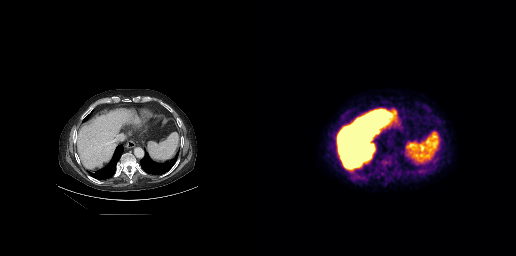
Coordinates are pixels of the whole 516×256 image, on the PET (right) panel. PSMA-avid tumor lesion bounding boxes:
| # | x0 | y0 | x1 | y1 |
|---|---|---|---|---|
| 1 | 381 | 154 | 395 | 166 |
Paired axial CT (left) and PSMA PET (right), 18F tracer.